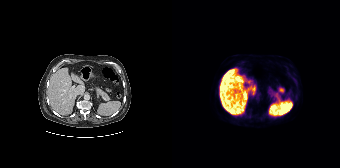
{"modality":"PSMA PET/CT","view":"axial","tracer":"18F","image_size":[340,168],"boxes_on":"pet_panel","coord_format":"x0,y0,x1,y1","psma_avid_lesions":false}